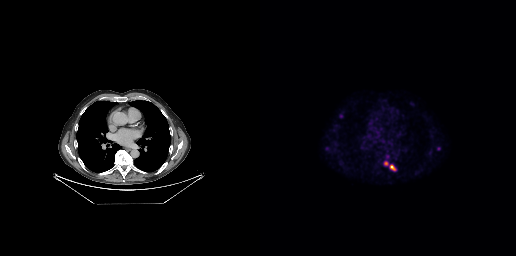
- Paired axial CT (left) and PSMA PET (right), 18F tracer
- acquired on GE Discovery 690
- PET matrix 256×256, 2.7 mm in-plane voxel size
Findings: Coordinates are pixels of the whole 516×256 image, on the PET (right) panel. PSMA-avid tumor lesion bounding boxes (x0,y0,x1,y1): [389,164,396,170]; [384,161,388,165]. Small PSMA-avid foci (2 to 4 PET voxels across) near (center x, center y): (341, 116); (438, 148).